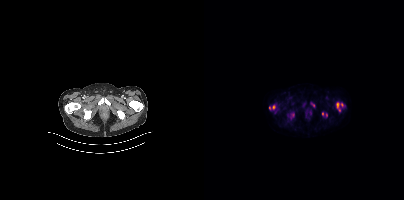
Coordinates are pixels of the whole 404×200 image, on the PET (right) panel. (showing 7 of 8 foci) PSMA-avid tumor lesion bounding boxes (x0, y0)-(x1, y1): (290, 112)-(294, 119); (336, 102)-(340, 111); (269, 106)-(274, 109); (311, 103)-(314, 107). Small PSMA-avid foci (2 to 4 PET voxels across) near (center x, center y): (342, 104); (322, 113); (326, 114).